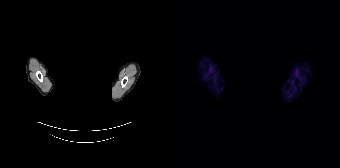
modality: PSMA PET/CT | tracer: 68Ga-PSMA | view: axial | PET matrix: 168×168 | redaction: head region blanked (face removed)
Negative for PSMA-avid disease on this slice.